Left: CT. Right: PSMA PET, same axial level, [18F]PSMA-1007 tracer. Slice position z = -908 mm.
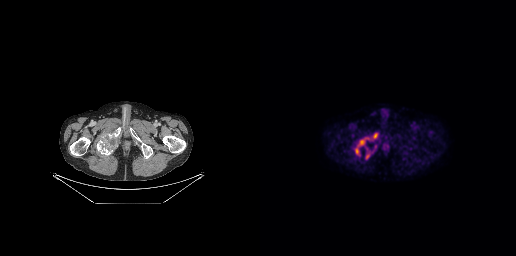
Coordinates are pixels of the whole 516×256 image, on the PET (right) panel. (showing 2 of 3 foci) PSMA-avid tumor lesion bounding boxes (x0,y0,x1,y1): [355,133,378,155], [366,153,369,159].